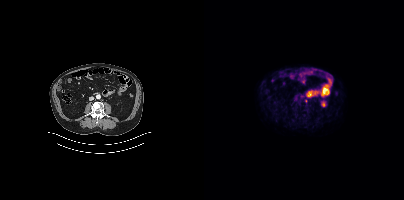
Technique: Two-panel axial: CT | PSMA PET, [18F]PSMA-1007 tracer. acquired on Siemens Biograph mCT Flow 20. PET matrix 200×200, 4.1 mm in-plane voxel size.
Findings: Only PSMA-avid lesion pieces thinner than 2 PET voxels on this slice (not listed).